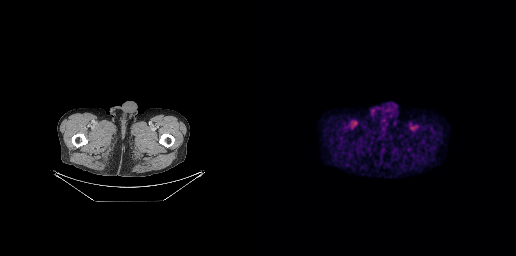
{"modality":"PSMA PET/CT","view":"axial","tracer":"[18F]PSMA-1007","image_size":[516,256],"boxes_on":"pet_panel","coord_format":"x0,y0,x1,y1","psma_avid_lesions":false}